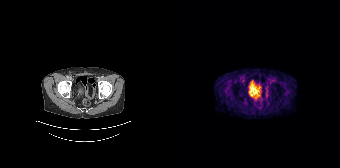
modality: PSMA PET/CT | tracer: 68Ga | view: axial
No PSMA-avid tumor lesions on this slice.